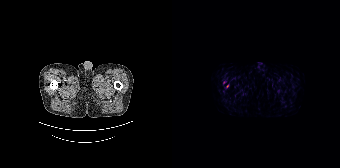
Paired axial CT (left) and PSMA PET (right), [18F]PSMA-1007 tracer. Acquired on Siemens Biograph 64-4R TruePoint. Slice 7 of 165. Coordinates are pixels of the whole 340×168 image, on the PET (right) panel. (showing 1 of 2 foci) Small PSMA-avid focus (2 to 4 PET voxels across) near (center x, center y): (227, 86).